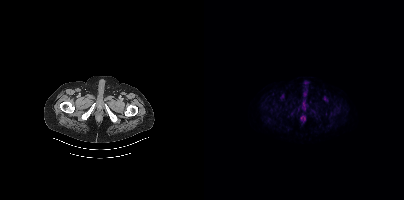
{"modality":"PSMA PET/CT","view":"axial","tracer":"[18F]PSMA-1007","image_size":[404,200],"boxes_on":"pet_panel","coord_format":"x0,y0,x1,y1","lesion_bboxes":[],"small_foci_centers":[[297,106]]}